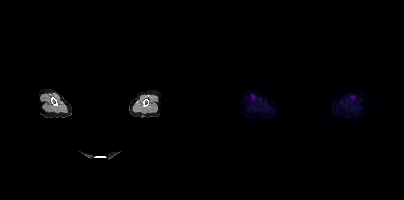
De-identified by setting a box covering the face to black before release. Paired axial CT (left) and PSMA PET (right), [18F]PSMA-1007 tracer. Acquired on Siemens Biograph mCT Flow 20. Slice 374 of 403. PET matrix 200×200, 4.1 mm in-plane voxel size. This slice has no annotated PSMA-avid lesion.